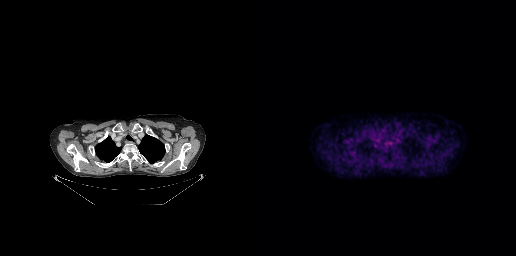
No tumor lesions annotated on this slice. Two-panel axial: CT | PSMA PET, [18F]PSMA-1007 tracer. Slice position z = -323 mm.